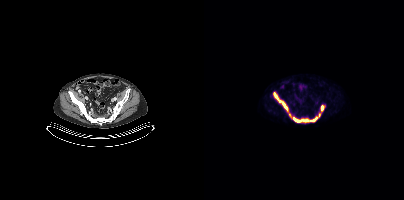
modality: PSMA PET/CT | tracer: 18F-PSMA | view: axial
Coordinates are pixels of the whole 404×200 image, on the PET (right) panel. (showing 4 of 5 foci) PSMA-avid tumor lesion bounding boxes (x0,y0,x1,y1): [273,92,288,111]; [294,118,309,122]; [311,117,317,121]; [321,105,323,110].